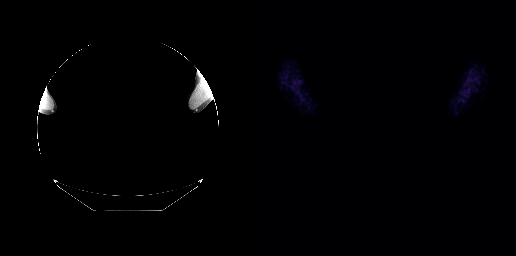
{"modality":"PSMA PET/CT","view":"axial","tracer":"[18F]PSMA-1007","image_size":[516,256],"boxes_on":"pet_panel","coord_format":"x0,y0,x1,y1","psma_avid_lesions":false,"redaction":"head region blacked out before release"}